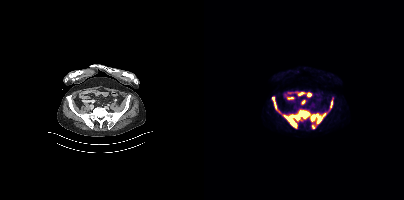
Technique: Paired axial CT (left) and PSMA PET (right), 18F-PSMA tracer. slice 92 of 401. PET matrix 200×200, 4.1 mm in-plane voxel size.
Findings: Coordinates are pixels of the whole 404×200 image, on the PET (right) panel. PSMA-avid tumor lesion bounding boxes (x1, y1, x2, y2): x1=285 y1=110 x2=321 y2=127; x1=272 y1=97 x2=276 y2=108; x1=331 y1=100 x2=332 y2=107. Small PSMA-avid foci (2 to 4 PET voxels across) near (center x, center y): (324, 114); (313, 126); (279, 112).